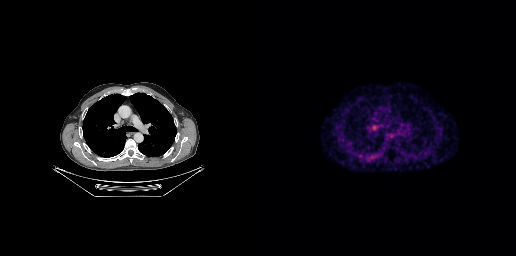
Coordinates are pixels of the whole 516×256 image, on the PET (right) panel. PSMA-avid tumor lesion bounding box (x0,y0,x1,y1): [371,123,383,130].